modality: PSMA PET/CT | tracer: 68Ga | view: axial | PET matrix: 200×200
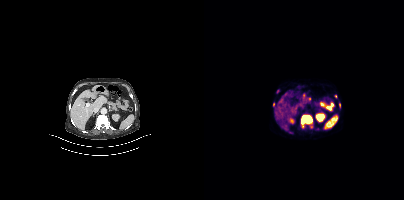
Coordinates are pixels of the whole 404×200 image, on the PET (right) panel. (showing 6 of 7 foci) PSMA-avid tumor lesion bounding boxes (x0, y0)-(x1, y1): (301, 115)-(312, 128) / (339, 103)-(340, 107). Small PSMA-avid foci (2 to 4 PET voxels across) near (center x, center y): (273, 104) / (278, 91) / (335, 96) / (290, 132).